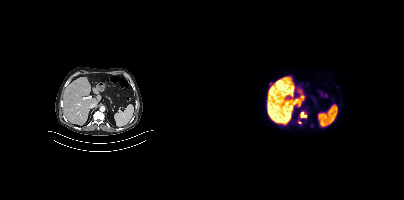
Coordinates are pixels of the whole 404×200 image, on the PET (right) panel. PSMA-avid tumor lesion bounding box (x0,y0,x1,y1): [300,111,306,117]. Small PSMA-avid focus (2 to 4 PET voxels across) near (center x, center y): (299, 122).